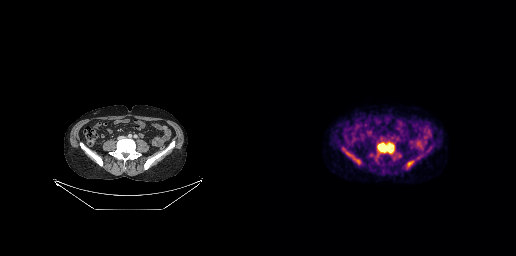
Findings: Coordinates are pixels of the whole 516×256 image, on the PET (right) panel. PSMA-avid tumor lesion bounding boxes (x0, y0)-(x1, y1): (378, 143)-(394, 153) | (407, 161)-(413, 167) | (354, 158)-(359, 163).
Technique: Left: CT. Right: PSMA PET, same axial level, 18F tracer. slice 97 of 263. PET matrix 256×256, 2.7 mm in-plane voxel size.